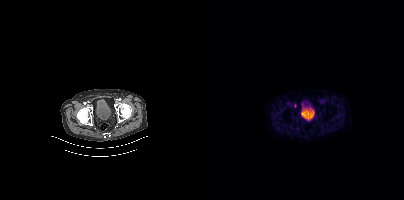
Coordinates are pixels of the whole 404×200 image, on the PET (right) panel. Small PSMA-avid focus (2 to 4 PET voxels across) near (center x, center y): (295, 105). Left: CT. Right: PSMA PET, same axial level, 18F-PSMA tracer. Acquired on Siemens Biograph mCT Flow 20. PET matrix 200×200, 4.1 mm in-plane voxel size.